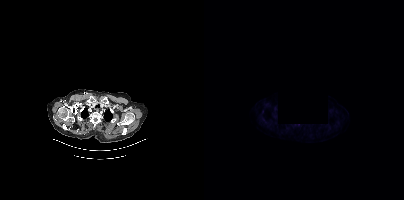
Coordinates are pixels of the whole 404×200 image, on the PET (right) panel. (showing 1 of 2 foci) Small PSMA-avid focus (2 to 4 PET voxels across) near (center x, center y): (262, 111).
modality: PSMA PET/CT | tracer: 18F-PSMA | view: axial | PET matrix: 200×200 | de-identification: region blacked out before release